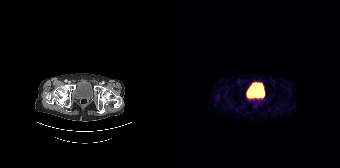
Negative for PSMA-avid disease on this slice. Paired axial CT (left) and PSMA PET (right), [68Ga]Ga-PSMA-11 tracer. Acquired on Siemens Biograph 64-4R TruePoint. Slice position z = -1566 mm.